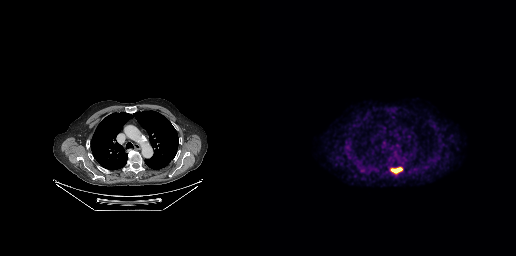
Coordinates are pixels of the whole 516×256 image, on the PET (right) panel. PSMA-avid tumor lesion bounding box (x0,y0,x1,y1): [391,167,402,172].
modality: PSMA PET/CT | tracer: 18F-PSMA | view: axial | PET matrix: 256×256